Two-panel axial: CT | PSMA PET, 18F tracer.
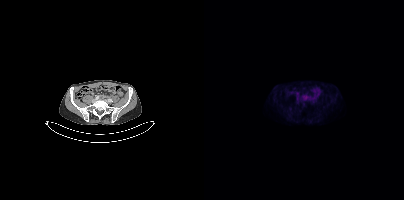
No tumor lesions annotated on this slice.